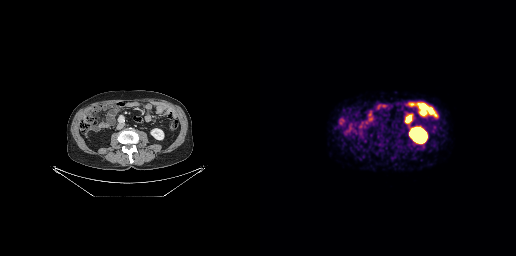
{"image_size":[516,256],"boxes_on":"pet_panel","coord_format":"x0,y0,x1,y1","psma_avid_lesions":false,"modality":"PSMA PET/CT","view":"axial","tracer":"[68Ga]Ga-PSMA-11"}